Technique: Two-panel axial: CT | PSMA PET, 68Ga-PSMA tracer. acquired on Siemens Biograph mCT Flow 20.
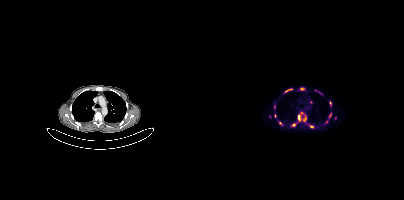
Findings: Coordinates are pixels of the whole 404×200 image, on the PET (right) panel. (showing 15 of 17 foci) PSMA-avid tumor lesion bounding boxes (x1, y1, x2, y2): x1=284 y1=88 x2=292 y2=92; x1=298 y1=115 x2=300 y2=120; x1=301 y1=112 x2=305 y2=115; x1=329 y1=113 x2=331 y2=117. Small PSMA-avid foci (2 to 4 PET voxels across) near (center x, center y): (275, 115); (326, 121); (274, 106); (280, 123); (320, 93); (311, 102); (330, 102); (302, 88); (311, 126); (293, 124); (304, 119).